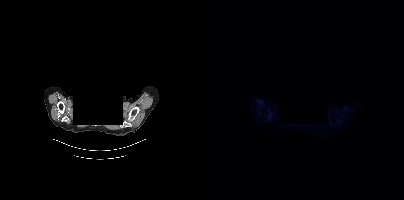
No tumor lesions annotated on this slice. Paired axial CT (left) and PSMA PET (right), [18F]PSMA-1007 tracer. A rectangle over the head was blacked out to remove identifiable facial features.